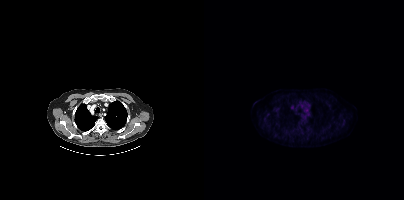
- Paired axial CT (left) and PSMA PET (right), [18F]PSMA-1007 tracer
- slice 334 of 435
Findings: This slice has no annotated PSMA-avid lesion.